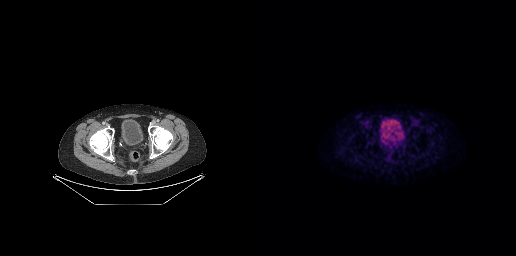
Paired axial CT (left) and PSMA PET (right), 18F-PSMA tracer. Slice position z = -691 mm. No tumor lesions annotated on this slice.